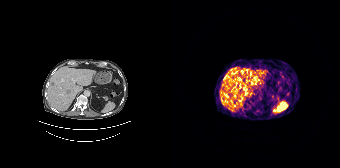
{"modality":"PSMA PET/CT","view":"axial","tracer":"68Ga-PSMA","image_size":[340,168],"boxes_on":"pet_panel","coord_format":"x0,y0,x1,y1","psma_avid_lesions":false}